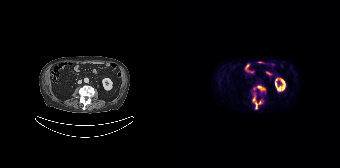
Coordinates are pixels of the whole 340×168 image, on the PET (right) panel. (showing 2 of 3 foci) PSMA-avid tumor lesion bounding boxes (x1, y1, x2, y2): x1=252 y1=96 x2=261 y2=109 / x1=257 y1=86 x2=265 y2=90.